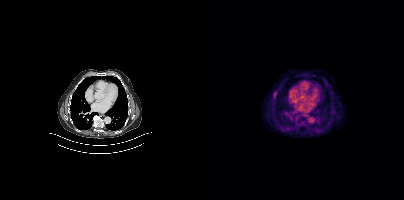
Technique: Paired axial CT (left) and PSMA PET (right), [18F]PSMA-1007 tracer. slice 261 of 401. PET matrix 200×200, 4.1 mm in-plane voxel size.
Findings: Coordinates are pixels of the whole 404×200 image, on the PET (right) panel. Small PSMA-avid focus (2 to 4 PET voxels across) near (center x, center y): (274, 94).